Paired axial CT (left) and PSMA PET (right), 18F tracer. PET matrix 200×200, 4.1 mm in-plane voxel size.
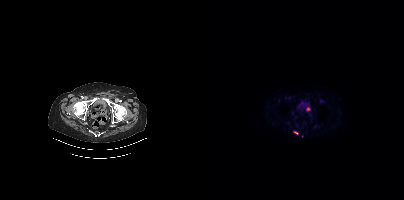
Coordinates are pixels of the whole 404×200 image, on the PET (right) panel. PSMA-avid tumor lesion bounding boxes (partial; 1 more focus not listed):
| # | x0 | y0 | x1 | y1 |
|---|---|---|---|---|
| 1 | 293 | 131 | 298 | 134 |
Small PSMA-avid focus (2 to 4 PET voxels across) near (center x, center y): (308, 108).